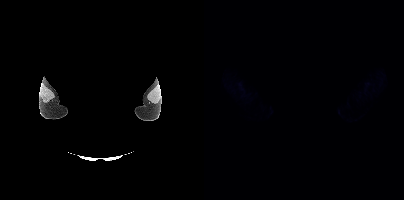
Privacy masking over the head, with the pixels inside a rectangle set to black. Paired axial CT (left) and PSMA PET (right), 18F-PSMA tracer. No tumor lesions annotated on this slice.